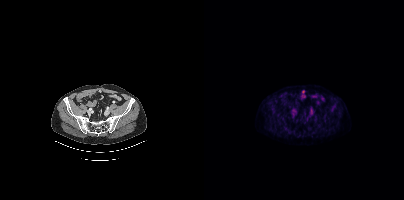
Findings: No tumor lesions annotated on this slice.
- Left: CT. Right: PSMA PET, same axial level, [18F]PSMA-1007 tracer
- acquired on Siemens Biograph mCT Flow 20